- Paired axial CT (left) and PSMA PET (right), [18F]PSMA-1007 tracer
- acquired on GE Discovery 690
- slice position z = -246 mm
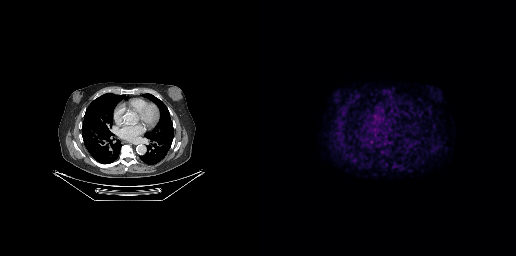
Findings: Negative for PSMA-avid disease on this slice.